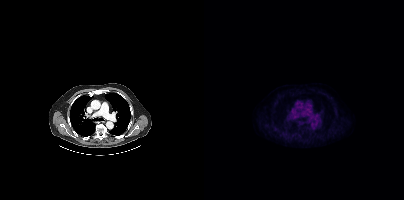
modality: PSMA PET/CT | tracer: 18F | view: axial | PET matrix: 200×200
This slice has no annotated PSMA-avid lesion.